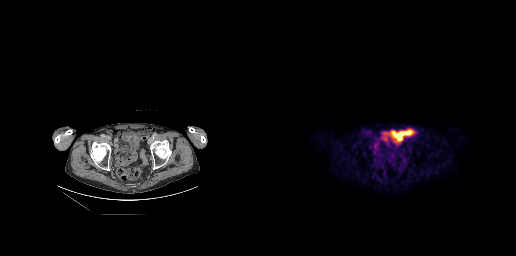
{"modality":"PSMA PET/CT","view":"axial","tracer":"[18F]PSMA-1007","image_size":[516,256],"boxes_on":"pet_panel","coord_format":"x0,y0,x1,y1","psma_avid_lesions":false}